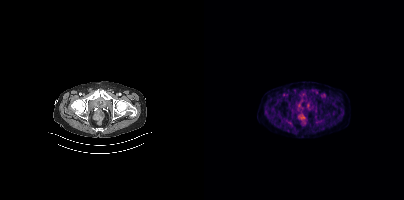
This slice has no annotated PSMA-avid lesion.